Left: CT. Right: PSMA PET, same axial level, [18F]PSMA-1007 tracer. Head region blanked for anonymization (face removed).
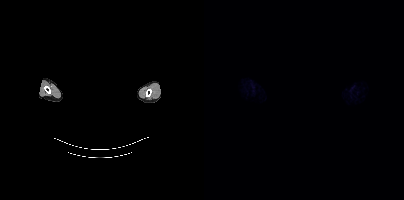
Negative for PSMA-avid disease on this slice.